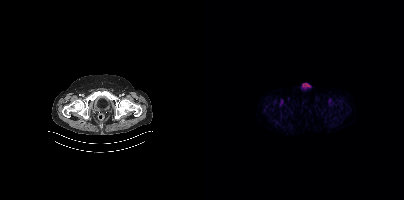
No PSMA-avid tumor lesions on this slice. Left: CT. Right: PSMA PET, same axial level, 18F tracer. Slice position z = -432 mm.